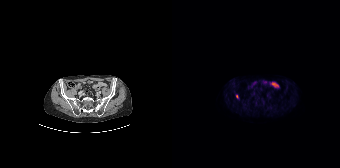
Findings: Coordinates are pixels of the whole 340×168 image, on the PET (right) panel. Small PSMA-avid focus (2 to 4 PET voxels across) near (center x, center y): (237, 96).
Technique: Left: CT. Right: PSMA PET, same axial level, [18F]PSMA-1007 tracer.